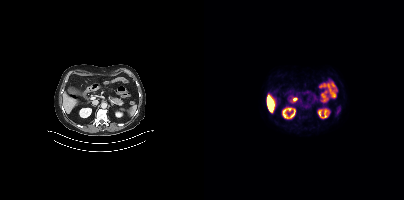
modality: PSMA PET/CT | tracer: 18F | view: axial | PET matrix: 200×200
Negative for PSMA-avid disease on this slice.